Two-panel axial: CT | PSMA PET, [18F]PSMA-1007 tracer. Acquired on Siemens Biograph mCT Flow 20. Slice position z = -1328 mm.
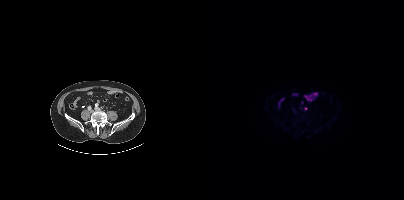
Coordinates are pixels of the whole 404×200 image, on the PET (right) panel. Small PSMA-avid focus (2 to 4 PET voxels across) near (center x, center y): (305, 108).